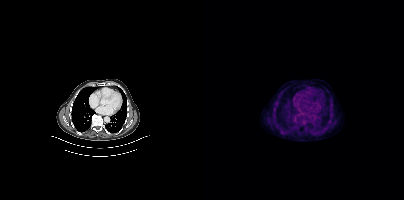
Technique: Paired axial CT (left) and PSMA PET (right), 18F-PSMA tracer. acquired on Siemens Biograph mCT Flow 20. slice 283 of 442. PET matrix 200×200, 4.1 mm in-plane voxel size.
Findings: No PSMA-avid tumor lesions on this slice.